- Two-panel axial: CT | PSMA PET, [18F]PSMA-1007 tracer
- acquired on Siemens Biograph mCT Flow 20
- slice position z = -548 mm
- PET matrix 200×200, 4.1 mm in-plane voxel size
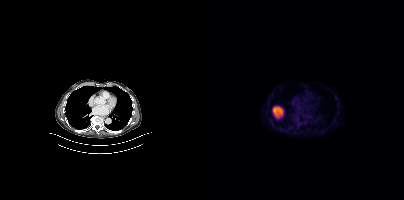
Findings: No tumor lesions annotated on this slice.